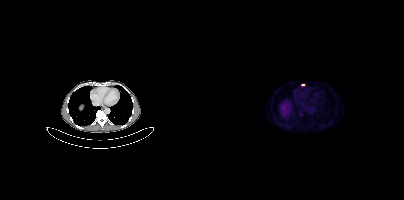
Findings: Coordinates are pixels of the whole 404×200 image, on the PET (right) panel. Small PSMA-avid foci (2 to 4 PET voxels across) near (center x, center y): (302, 84) (301, 114).
Technique: Paired axial CT (left) and PSMA PET (right), [68Ga]Ga-PSMA-11 tracer. PET matrix 200×200, 4.1 mm in-plane voxel size.